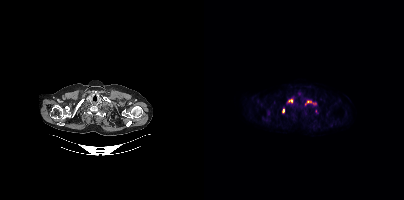
Coordinates are pixels of the whole 404×200 image, on the PET (right) panel. (showing 3 of 6 foci) PSMA-avid tumor lesion bounding boxes (x1, y1, x2, y2): x1=305 y1=100 x2=311 y2=105 | x1=288 y1=99 x2=292 y2=102 | x1=282 y1=108 x2=284 y2=113.
modality: PSMA PET/CT | tracer: 18F-PSMA | view: axial